Left: CT. Right: PSMA PET, same axial level, 18F tracer. Acquired on Siemens Biograph mCT Flow 20. Slice 147 of 415. PET matrix 200×200, 4.1 mm in-plane voxel size.
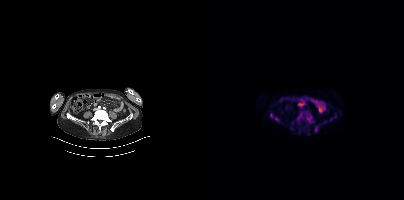
Coordinates are pixels of the whole 404×200 image, on the PET (right) panel. (showing 5 of 6 foci) PSMA-avid tumor lesion bounding boxes (x1, y1, x2, y2): x1=306 y1=114 x2=312 y2=122; x1=297 y1=115 x2=302 y2=120; x1=315 y1=126 x2=317 y2=131. Small PSMA-avid foci (2 to 4 PET voxels across) near (center x, center y): (271, 115); (276, 119).